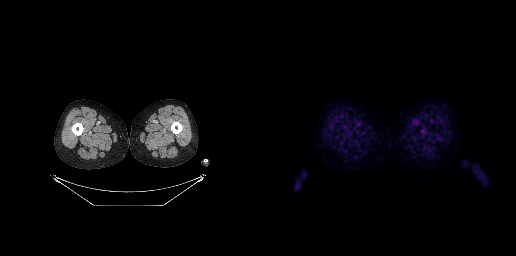
Negative for PSMA-avid disease on this slice. Paired axial CT (left) and PSMA PET (right), 18F-PSMA tracer. Acquired on GE Discovery 690. Slice position z = -988 mm. PET matrix 256×256, 2.7 mm in-plane voxel size.